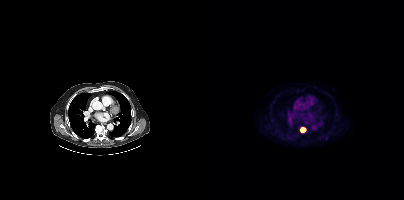
- Two-panel axial: CT | PSMA PET, [18F]PSMA-1007 tracer
Findings: Coordinates are pixels of the whole 404×200 image, on the PET (right) panel. (showing 1 of 2 foci) PSMA-avid tumor lesion bounding box (x0,y0,x1,y1): [300,127,305,132].